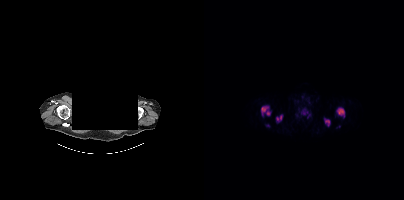
de-identification: rectangular block over head set to black | modality: PSMA PET/CT | tracer: 18F-PSMA | view: axial
Coordinates are pixels of the whole 404×200 image, on the PET (right) panel. (showing 7 of 8 foci) PSMA-avid tumor lesion bounding boxes (x1, y1, x2, y2): x1=261 y1=105 x2=271 y2=117 / x1=336 y1=107 x2=344 y2=117 / x1=276 y1=114 x2=283 y2=123 / x1=324 y1=118 x2=330 y2=126 / x1=301 y1=109 x2=307 y2=114. Small PSMA-avid foci (2 to 4 PET voxels across) near (center x, center y): (267, 125) / (308, 115).